- Left: CT. Right: PSMA PET, same axial level, [68Ga]Ga-PSMA-11 tracer
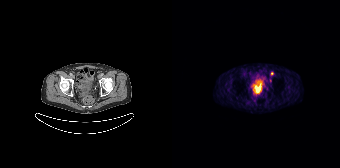
Findings: Only PSMA-avid lesion pieces thinner than 2 PET voxels on this slice (not listed).